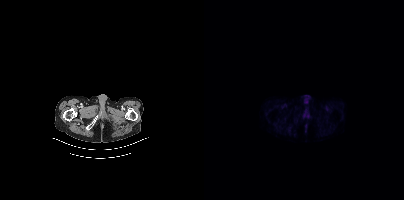
modality: PSMA PET/CT | tracer: [68Ga]Ga-PSMA-11 | view: axial
No tumor lesions annotated on this slice.